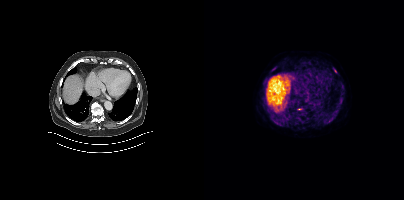
Coordinates are pixels of the whole 404×200 image, on the PET (right) panel. PSMA-avid tumor lesion bounding boxes:
| # | x0 | y0 | x1 | y1 |
|---|---|---|---|---|
| 1 | 323 | 119 | 329 | 123 |
| 2 | 332 | 114 | 336 | 119 |
| 3 | 340 | 98 | 343 | 102 |
| 4 | 335 | 69 | 337 | 73 |
Small PSMA-avid focus (2 to 4 PET voxels across) near (center x, center y): (342, 84).
Two-panel axial: CT | PSMA PET, [18F]PSMA-1007 tracer. Acquired on Siemens Biograph mCT Flow 20.